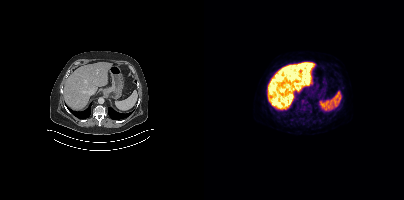
{"modality":"PSMA PET/CT","view":"axial","tracer":"[18F]PSMA-1007","image_size":[404,200],"boxes_on":"pet_panel","coord_format":"x0,y0,x1,y1","lesion_bboxes":[[305,106,309,110]]}